Technique: Two-panel axial: CT | PSMA PET, 18F-PSMA tracer. acquired on Siemens Biograph 64-4R TruePoint. slice position z = -1085 mm.
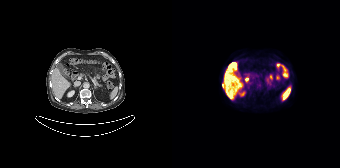
Findings: Coordinates are pixels of the whole 340×168 image, on the PET (right) panel. Small PSMA-avid focus (2 to 4 PET voxels across) near (center x, center y): (222, 85).